Paired axial CT (left) and PSMA PET (right), [18F]PSMA-1007 tracer. Acquired on Siemens Biograph mCT Flow 20. Slice 280 of 431. PET matrix 200×200, 4.1 mm in-plane voxel size.
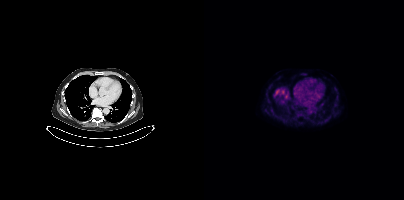
Negative for PSMA-avid disease on this slice.